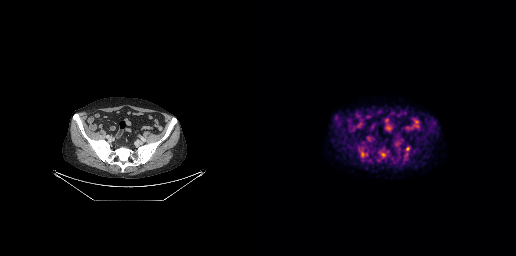
Paired axial CT (left) and PSMA PET (right), 18F tracer.
Coordinates are pixels of the whole 516×256 image, on the PET (right) panel. PSMA-avid tumor lesion bounding boxes:
| # | x0 | y0 | x1 | y1 |
|---|---|---|---|---|
| 1 | 381 | 153 | 384 | 157 |
| 2 | 362 | 152 | 363 | 156 |
Small PSMA-avid focus (2 to 4 PET voxels across) near (center x, center y): (407, 148).